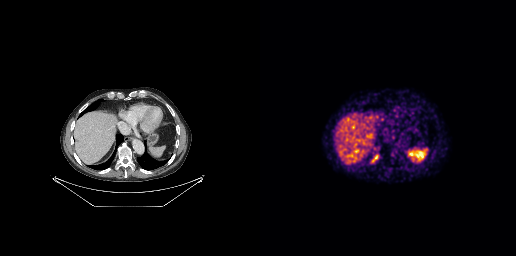
No tumor lesions annotated on this slice. Left: CT. Right: PSMA PET, same axial level, 68Ga-PSMA tracer. Acquired on GE Discovery 690. Slice position z = -475 mm.